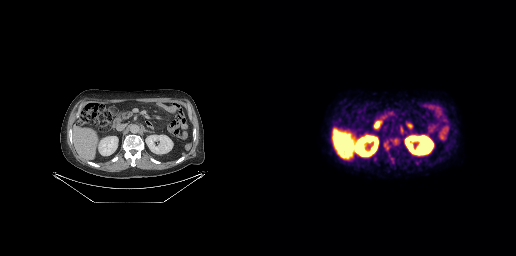
modality: PSMA PET/CT | tracer: 18F-PSMA | view: axial
Coordinates are pixels of the whole 516×256 image, on the PET (right) panel. (showing 2 of 3 foci) PSMA-avid tumor lesion bounding boxes (x0, y0)-(x1, y1): (384, 141)-(389, 150); (391, 139)-(398, 144).